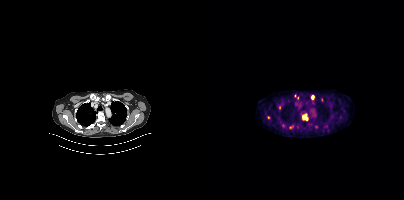
Coordinates are pixels of the whole 404×200 image, on the PET (right) panel. PSMA-avid tumor lesion bounding boxes (partial; 4 more foci not listed):
| # | x0 | y0 | x1 | y1 |
|---|---|---|---|---|
| 1 | 302 | 114 | 307 | 120 |
| 2 | 311 | 95 | 314 | 99 |
Small PSMA-avid foci (2 to 4 PET voxels across) near (center x, center y): (316, 126); (321, 99); (290, 127).
Left: CT. Right: PSMA PET, same axial level, 18F tracer. PET matrix 200×200, 4.1 mm in-plane voxel size.